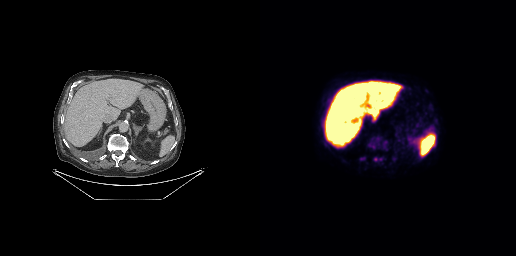
- Two-panel axial: CT | PSMA PET, [18F]PSMA-1007 tracer
- slice position z = -435 mm
- PET matrix 256×256, 2.7 mm in-plane voxel size
Findings: Coordinates are pixels of the whole 516×256 image, on the PET (right) panel. (showing 1 of 2 foci) PSMA-avid tumor lesion bounding box (x0,y0,x1,y1): [322,122,324,127].